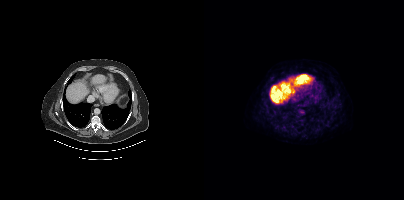
Findings: Negative for PSMA-avid disease on this slice.
- Paired axial CT (left) and PSMA PET (right), 18F tracer
- acquired on Siemens Biograph mCT Flow 20